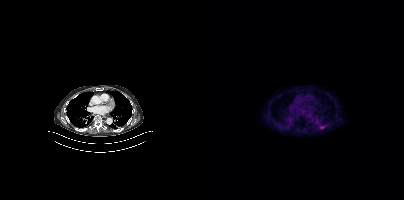
Coordinates are pixels of the whole 404×200 image, on the PET (right) panel. PSMA-avid tumor lesion bounding box (x0, y0)-(x1, y1): (320, 126)-(324, 128).